Left: CT. Right: PSMA PET, same axial level, 18F tracer. Acquired on Siemens Biograph mCT Flow 20. Slice 383 of 417. Privacy masking over the head, with the pixels inside a rectangle set to black.
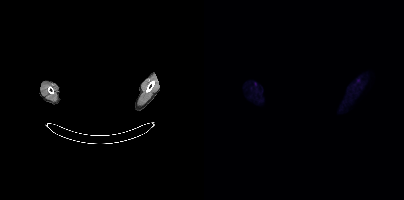
Negative for PSMA-avid disease on this slice.